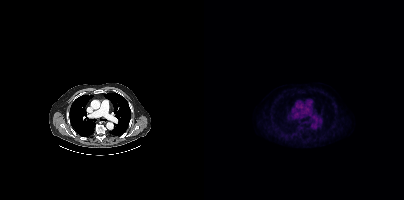
Findings: No PSMA-avid tumor lesions on this slice.
Technique: Left: CT. Right: PSMA PET, same axial level, 18F-PSMA tracer. slice 306 of 435. PET matrix 200×200, 4.1 mm in-plane voxel size.